Technique: Paired axial CT (left) and PSMA PET (right), 18F-PSMA tracer. slice position z = -828 mm.
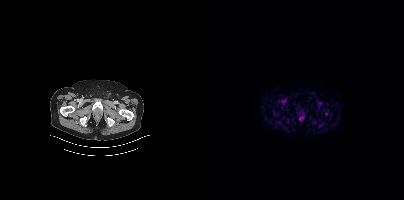
Findings: No tumor lesions annotated on this slice.